Two-panel axial: CT | PSMA PET, [68Ga]Ga-PSMA-11 tracer. PET matrix 256×256, 2.7 mm in-plane voxel size.
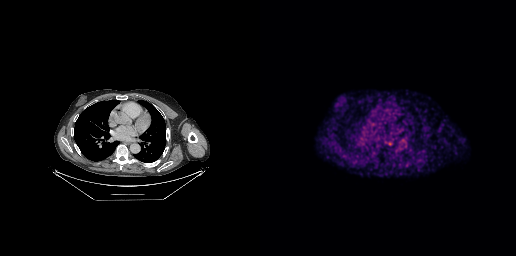
No tumor lesions annotated on this slice.